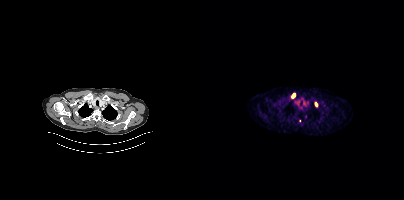
Technique: Left: CT. Right: PSMA PET, same axial level, 68Ga tracer. PET matrix 200×200, 4.1 mm in-plane voxel size.
Findings: Coordinates are pixels of the whole 404×200 image, on the PET (right) panel. (showing 2 of 3 foci) PSMA-avid tumor lesion bounding box (x0,y0,x1,y1): [315,102,317,106]. Small PSMA-avid focus (2 to 4 PET voxels across) near (center x, center y): (293, 95).